Paired axial CT (left) and PSMA PET (right), 18F-PSMA tracer. Slice position z = -500 mm.
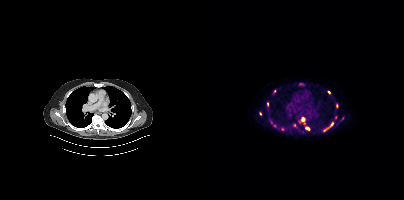
Coordinates are pixels of the whole 404×200 image, on the PET (right) panel. PSMA-avid tumor lesion bounding boxes (partial; 3 more foci not listed):
| # | x0 | y0 | x1 | y1 |
|---|---|---|---|---|
| 1 | 300 | 117 | 305 | 122 |
| 2 | 305 | 126 | 309 | 130 |
Small PSMA-avid foci (2 to 4 PET voxels across) near (center x, center y): (329, 92); (336, 105); (332, 124); (267, 104); (294, 125); (260, 113); (304, 123).